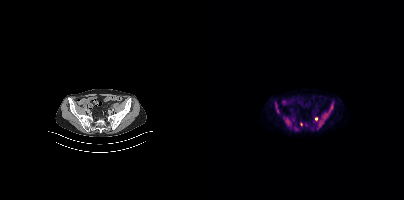
Findings: Coordinates are pixels of the whole 404×200 image, on the PET (right) panel. (showing 4 of 5 foci) PSMA-avid tumor lesion bounding boxes (x0,y0,x1,y1): [319,104,332,126], [284,117,291,126], [276,108,279,113], [315,117,318,121].
Technique: Two-panel axial: CT | PSMA PET, [18F]PSMA-1007 tracer. acquired on Siemens Biograph mCT Flow 20. PET matrix 200×200, 4.1 mm in-plane voxel size.